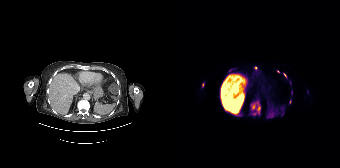
- Left: CT. Right: PSMA PET, same axial level, 18F-PSMA tracer
- slice 102 of 165
- PET matrix 168×168, 4.1 mm in-plane voxel size
Findings: Coordinates are pixels of the whole 340×168 image, on the PET (right) panel. (showing 6 of 8 foci) PSMA-avid tumor lesion bounding boxes (x1, y1, x2, y2): x1=251 y1=102 x2=260 y2=113; x1=283 y1=73 x2=286 y2=77. Small PSMA-avid foci (2 to 4 PET voxels across) near (center x, center y): (203, 84); (254, 113); (278, 71); (255, 67).